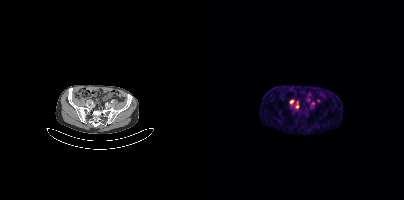
Technique: Left: CT. Right: PSMA PET, same axial level, [68Ga]Ga-PSMA-11 tracer. slice position z = -803 mm.
Findings: Coordinates are pixels of the whole 404×200 image, on the PET (right) panel. (showing 2 of 4 foci) PSMA-avid tumor lesion bounding box (x1, y1, x2, y2): x1=295 y1=103 x2=298 y2=108. Small PSMA-avid focus (2 to 4 PET voxels across) near (center x, center y): (291, 101).